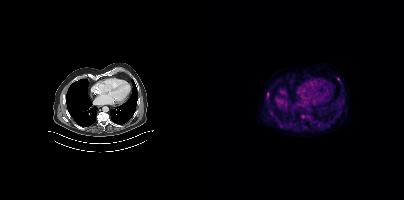
Coordinates are pixels of the whole 404×200 image, on the PET (right) panel. Small PSMA-avid foci (2 to 4 PET voxels across) near (center x, center y): (267, 94), (302, 116).